- Left: CT. Right: PSMA PET, same axial level, 18F tracer
- acquired on Siemens Biograph mCT Flow 20
- slice position z = -246 mm
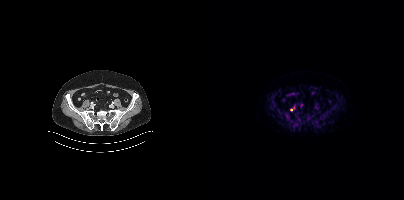
Findings: Coordinates are pixels of the whole 404×200 image, on the PET (right) panel. Small PSMA-avid focus (2 to 4 PET voxels across) near (center x, center y): (291, 109).